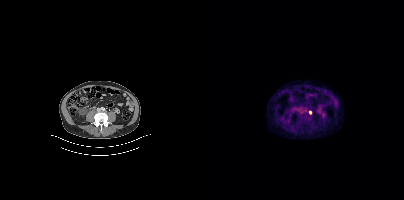
- Paired axial CT (left) and PSMA PET (right), [18F]PSMA-1007 tracer
- acquired on Siemens Biograph mCT Flow 20
Findings: Coordinates are pixels of the whole 404×200 image, on the PET (right) panel. Small PSMA-avid foci (2 to 4 PET voxels across) near (center x, center y): (310, 112), (298, 111).